Left: CT. Right: PSMA PET, same axial level, 68Ga tracer.
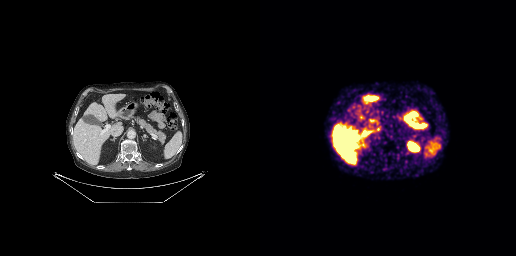
Negative for PSMA-avid disease on this slice.